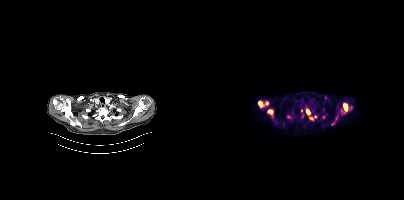
modality: PSMA PET/CT | tracer: 18F-PSMA | view: axial | PET matrix: 200×200
Coordinates are pixels of the whole 404×200 image, on the PET (right) panel. (showing 11 of 13 foci) PSMA-avid tumor lesion bounding boxes (x1, y1, x2, y2): x1=343 y1=103 x2=348 y2=111 / x1=258 y1=101 x2=264 y2=107 / x1=267 y1=109 x2=273 y2=115 / x1=306 y1=109 x2=310 y2=114 / x1=310 y1=115 x2=316 y2=119 / x1=287 y1=115 x2=291 y2=118 / x1=340 y1=109 x2=343 y2=113 / x1=331 y1=121 x2=334 y2=125. Small PSMA-avid foci (2 to 4 PET voxels across) near (center x, center y): (323, 116) / (267, 103) / (336, 117).